Left: CT. Right: PSMA PET, same axial level, [18F]PSMA-1007 tracer. Slice position z = -1024 mm. PET matrix 200×200, 4.1 mm in-plane voxel size.
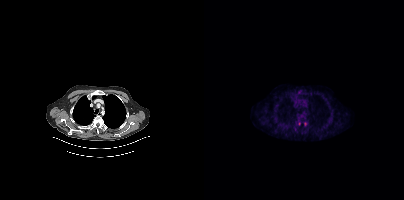
Only PSMA-avid lesion pieces thinner than 2 PET voxels on this slice (not listed).